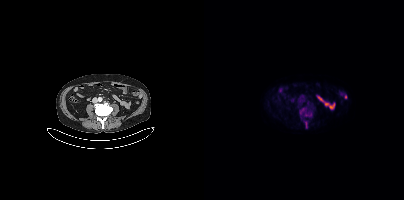
Only PSMA-avid lesion pieces thinner than 2 PET voxels on this slice (not listed).